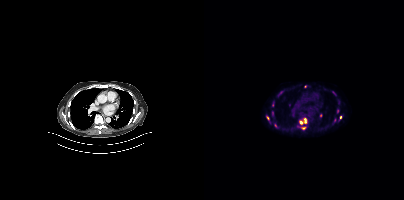
{"modality":"PSMA PET/CT","view":"axial","tracer":"18F-PSMA","image_size":[404,200],"boxes_on":"pet_panel","coord_format":"x0,y0,x1,y1","partial":true,"lesion_bboxes":[[299,118,306,124],[266,116,269,120],[334,118,336,122]],"small_foci_centers":[[303,128],[280,92],[272,104],[337,111],[340,117],[275,125],[334,93],[272,112]]}